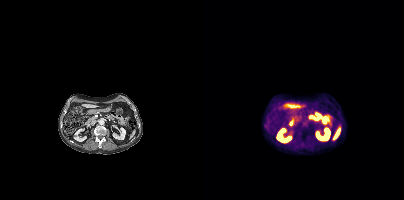
Negative for PSMA-avid disease on this slice.